modality: PSMA PET/CT | tracer: [18F]PSMA-1007 | view: axial
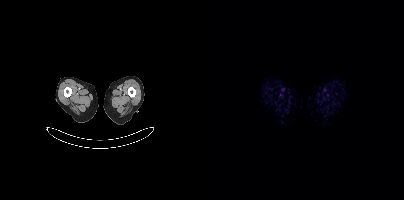
This slice has no annotated PSMA-avid lesion.